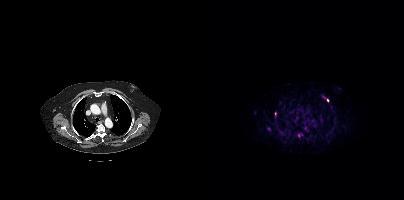
Coordinates are pixels of the whole 404×200 image, on the PET (right) panel. (showing 3 of 4 foci) PSMA-avid tumor lesion bounding boxes (x1, y1, x2, y2): x1=322 y1=96 x2=329 y2=102 | x1=298 y1=133 x2=302 y2=137. Small PSMA-avid focus (2 to 4 PET voxels across) near (center x, center y): (305, 128).